- Paired axial CT (left) and PSMA PET (right), 18F tracer
- slice 237 of 299
- PET matrix 256×256, 2.7 mm in-plane voxel size
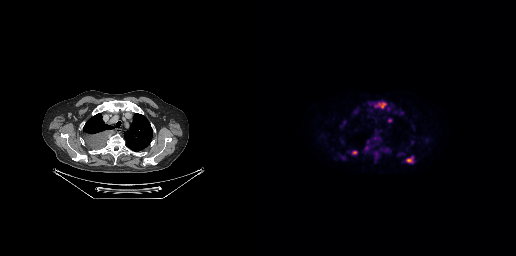
Findings: Coordinates are pixels of the whole 516×256 image, on the PET (right) panel. (showing 7 of 8 foci) PSMA-avid tumor lesion bounding boxes (x0,y0,x1,y1): [375,102,386,109], [406,156,413,163], [388,118,392,122], [352,151,357,154]. Small PSMA-avid foci (2 to 4 PET voxels across) near (center x, center y): (388, 108), (401, 112), (366, 147).